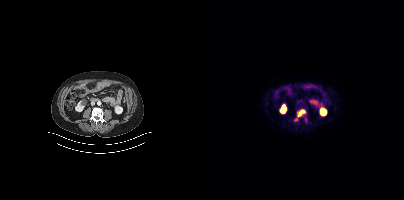
Two-panel axial: CT | PSMA PET, 18F tracer. Acquired on Siemens Biograph mCT Flow 20. Coordinates are pixels of the whole 404×200 image, on the PET (right) panel. PSMA-avid tumor lesion bounding box (x0, y0)-(x1, y1): (298, 110)-(305, 116).